- Left: CT. Right: PSMA PET, same axial level, [18F]PSMA-1007 tracer
- PET matrix 200×200, 4.1 mm in-plane voxel size
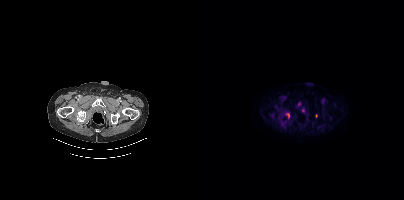
Findings: Only PSMA-avid lesion pieces thinner than 2 PET voxels on this slice (not listed).